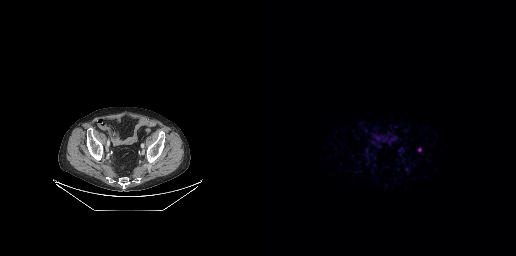
modality: PSMA PET/CT | tracer: [68Ga]Ga-PSMA-11 | view: axial | PET matrix: 256×256
Coordinates are pixels of the whole 516×256 image, on the PET (right) panel. Small PSMA-avid focus (2 to 4 PET voxels across) near (center x, center y): (419, 149).